Paired axial CT (left) and PSMA PET (right), [18F]PSMA-1007 tracer.
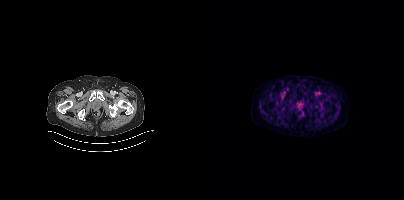
This slice has no annotated PSMA-avid lesion.